modality: PSMA PET/CT | tracer: [18F]PSMA-1007 | view: axial | PET matrix: 200×200
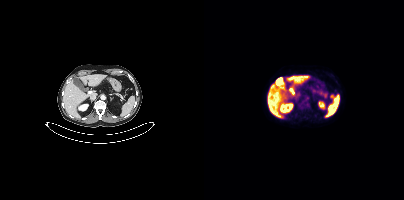
Coordinates are pixels of the whole 404×200 image, on the PET (right) panel. Small PSMA-avid focus (2 to 4 PET voxels across) near (center x, center y): (331, 96).